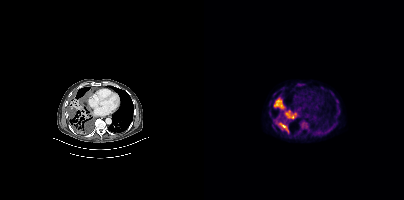
{"image_size":[404,200],"boxes_on":"pet_panel","coord_format":"x0,y0,x1,y1","lesion_bboxes":[[273,97,285,109],[300,120,308,129],[286,110,296,118],[281,124,288,133],[275,120,279,125]],"small_foci_centers":[[319,132]],"modality":"PSMA PET/CT","view":"axial","tracer":"18F-PSMA"}